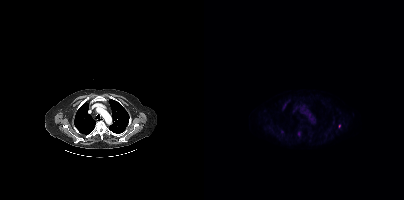
modality: PSMA PET/CT | tracer: 18F | view: axial
Only PSMA-avid lesion pieces thinner than 2 PET voxels on this slice (not listed).